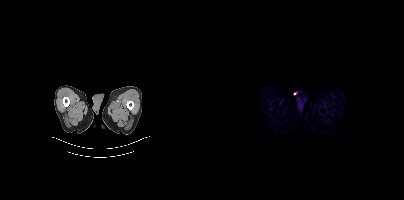
No tumor lesions annotated on this slice.